Technique: Two-panel axial: CT | PSMA PET, [18F]PSMA-1007 tracer. slice position z = -508 mm.
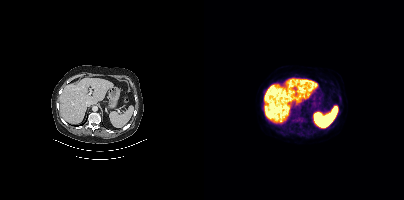
Findings: This slice has no annotated PSMA-avid lesion.